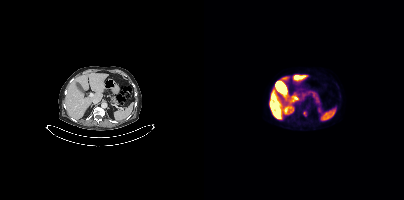
Paired axial CT (left) and PSMA PET (right), 18F tracer. Slice position z = 74 mm. Only PSMA-avid lesion pieces thinner than 2 PET voxels on this slice (not listed).